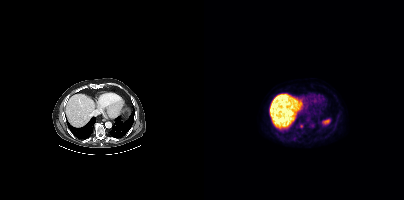
Only PSMA-avid lesion pieces thinner than 2 PET voxels on this slice (not listed).